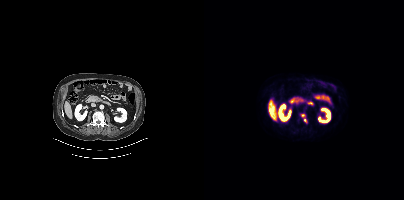
{"modality":"PSMA PET/CT","view":"axial","tracer":"18F","image_size":[404,200],"boxes_on":"pet_panel","coord_format":"x0,y0,x1,y1","lesion_bboxes":[],"small_foci_centers":[[302,115],[305,120]]}